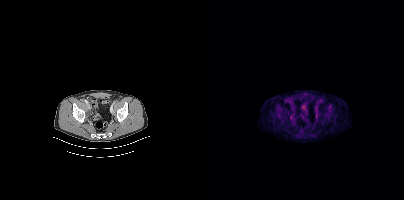
Coordinates are pixels of the whole 404×200 image, on the PET (right) panel. PSMA-avid tumor lesion bounding box (x0,y0,x1,y1): [315,114,317,118]. Small PSMA-avid focus (2 to 4 PET voxels across) near (center x, center y): (291, 117).